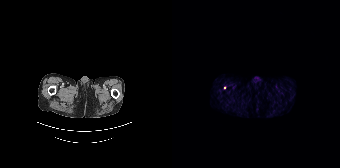
Left: CT. Right: PSMA PET, same axial level, 68Ga tracer. Acquired on Siemens Biograph 64-4R TruePoint. Coordinates are pixels of the whole 340×168 image, on the PET (right) panel. Small PSMA-avid focus (2 to 4 PET voxels across) near (center x, center y): (224, 87).